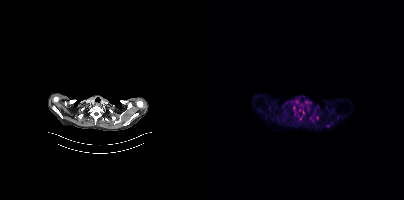
Two-panel axial: CT | PSMA PET, 18F-PSMA tracer. Coordinates are pixels of the whole 404×200 image, on the PET (right) panel. (showing 1 of 3 foci) Small PSMA-avid focus (2 to 4 PET voxels across) near (center x, center y): (317, 117).